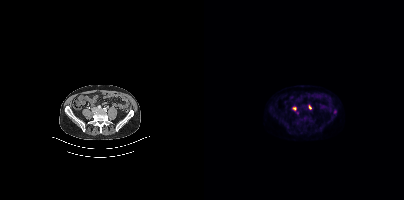
Findings: Coordinates are pixels of the whole 404×200 image, on the PET (right) panel. PSMA-avid tumor lesion bounding box (x1, y1, x2, y2): x1=309 y1=105 x2=311 y2=109. Small PSMA-avid foci (2 to 4 PET voxels across) near (center x, center y): (294, 108); (335, 111).
- Two-panel axial: CT | PSMA PET, [18F]PSMA-1007 tracer
- acquired on Siemens Biograph mCT Flow 20
- PET matrix 200×200, 4.1 mm in-plane voxel size